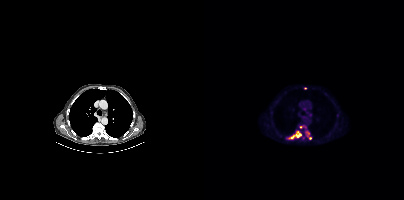
Coordinates are pixels of the whole 404×200 image, on the PET (right) panel. (showing 5 of 7 foci) PSMA-avid tumor lesion bounding boxes (x0, y0)-(x1, y1): (297, 131)-(300, 136) / (289, 135)-(294, 138) / (306, 131)-(309, 135) / (300, 126)-(304, 127). Small PSMA-avid focus (2 to 4 PET voxels across) near (center x, center y): (310, 138).